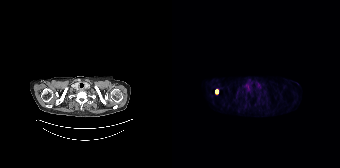
Findings: Coordinates are pixels of the whole 340×168 image, on the PET (right) panel. PSMA-avid tumor lesion bounding box (x0, y0)-(x1, y1): (215, 89)-(218, 93).
Technique: Two-panel axial: CT | PSMA PET, [18F]PSMA-1007 tracer. acquired on Siemens Biograph 64-4R TruePoint. PET matrix 168×168, 4.1 mm in-plane voxel size.